Two-panel axial: CT | PSMA PET, [18F]PSMA-1007 tracer. Acquired on Siemens Biograph mCT Flow 20. PET matrix 200×200, 4.1 mm in-plane voxel size.
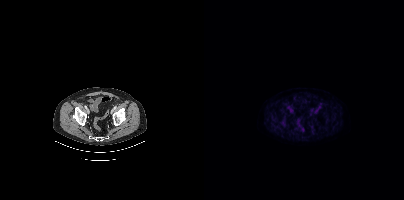
No tumor lesions annotated on this slice.